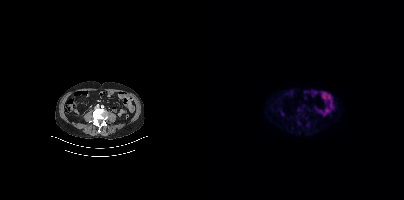
modality: PSMA PET/CT | tracer: 18F-PSMA | view: axial
Negative for PSMA-avid disease on this slice.